Technique: Left: CT. Right: PSMA PET, same axial level, 68Ga-PSMA tracer.
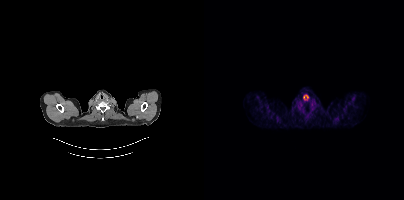
Findings: Negative for PSMA-avid disease on this slice.